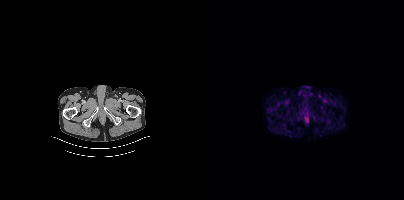
Two-panel axial: CT | PSMA PET, 18F-PSMA tracer. PET matrix 200×200, 4.1 mm in-plane voxel size. Only PSMA-avid lesion pieces thinner than 2 PET voxels on this slice (not listed).